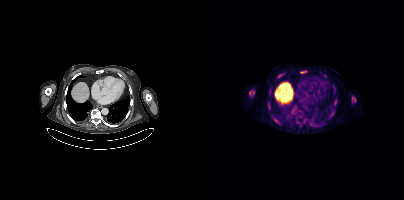
Paired axial CT (left) and PSMA PET (right), 18F tracer. Slice position z = 122 mm. PET matrix 200×200, 4.1 mm in-plane voxel size.
Coordinates are pixels of the whole 404×200 image, on the PET (right) panel. PSMA-avid tumor lesion bounding boxes (partial; 1 more focus not listed):
| # | x0 | y0 | x1 | y1 |
|---|---|---|---|---|
| 1 | 249 | 90 | 254 | 95 |
| 2 | 352 | 96 | 355 | 101 |
| 3 | 274 | 119 | 280 | 124 |
| 4 | 268 | 104 | 270 | 110 |
Small PSMA-avid foci (2 to 4 PET voxels across) near (center x, center y): (280, 75); (302, 72).